Left: CT. Right: PSMA PET, same axial level, 18F tracer. Acquired on Siemens Biograph mCT Flow 20. PET matrix 200×200, 4.1 mm in-plane voxel size.
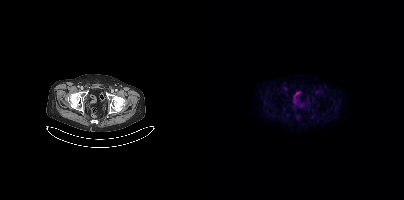
No tumor lesions annotated on this slice.